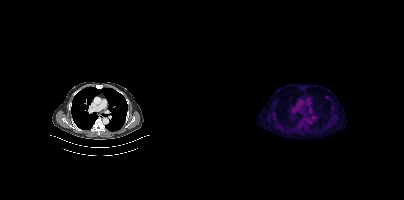
modality: PSMA PET/CT | tracer: 18F | view: axial
Negative for PSMA-avid disease on this slice.